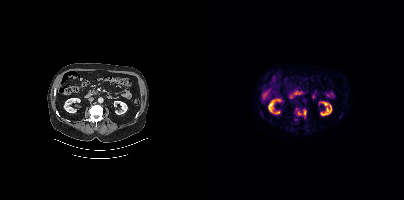
Technique: Paired axial CT (left) and PSMA PET (right), 18F tracer.
Findings: Coordinates are pixels of the whole 404×200 image, on the PET (right) panel. PSMA-avid tumor lesion bounding boxes (x0, y0)-(x1, y1): (303, 109)-(306, 116); (298, 111)-(301, 115). Small PSMA-avid focus (2 to 4 PET voxels across) near (center x, center y): (296, 108).